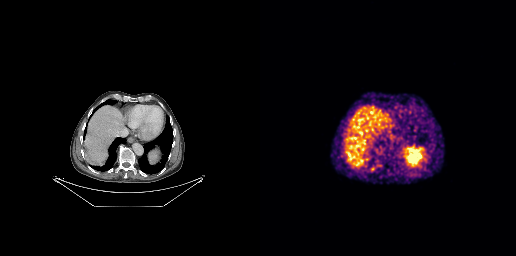
- Paired axial CT (left) and PSMA PET (right), 68Ga-PSMA tracer
- acquired on GE Discovery 690
- slice 156 of 263
Findings: Coordinates are pixels of the whole 516×256 image, on the PET (right) panel. (showing 1 of 2 foci) Small PSMA-avid focus (2 to 4 PET voxels across) near (center x, center y): (372, 168).